Two-panel axial: CT | PSMA PET, 18F tracer. Acquired on Siemens Biograph 64-4R TruePoint. Slice position z = -1360 mm. PET matrix 168×168, 4.1 mm in-plane voxel size.
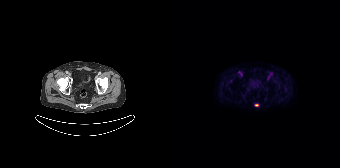
Coordinates are pixels of the whole 340×168 image, on the PET (right) panel. Small PSMA-avid focus (2 to 4 PET voxels across) near (center x, center y): (256, 105).